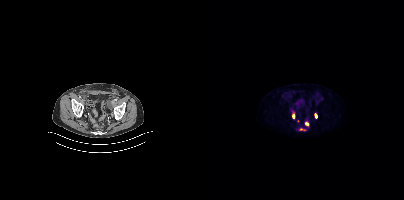
modality: PSMA PET/CT | tracer: 18F-PSMA | view: axial
Coordinates are pixels of the whole 404×200 image, on the PET (right) panel. (showing 4 of 5 foci) PSMA-avid tumor lesion bounding boxes (x0, y0)-(x1, y1): (292, 113)-(295, 118) | (305, 122)-(309, 126) | (315, 114)-(317, 118) | (300, 128)-(305, 130).